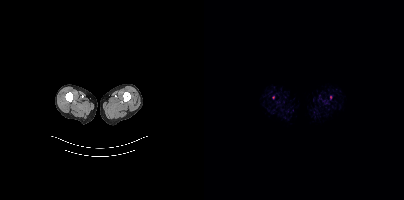
Coordinates are pixels of the whole 404×200 image, on the PET (right) panel. Small PSMA-avid foci (2 to 4 PET voxels across) near (center x, center y): (273, 97); (330, 97). Paired axial CT (left) and PSMA PET (right), 18F-PSMA tracer. Slice position z = -1000 mm. PET matrix 200×200, 4.1 mm in-plane voxel size.